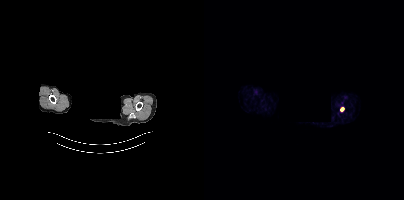
Findings: Coordinates are pixels of the whole 404×200 image, on the PET (right) panel. Small PSMA-avid focus (2 to 4 PET voxels across) near (center x, center y): (342, 109).
Technique: Left: CT. Right: PSMA PET, same axial level, [68Ga]Ga-PSMA-11 tracer.
Note: Any black rectangle over the head is a privacy mask, not anatomy.